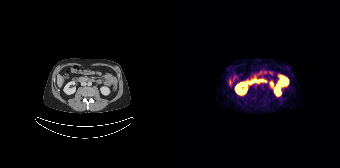
Two-panel axial: CT | PSMA PET, 68Ga tracer. Slice position z = -1390 mm. PET matrix 168×168, 4.1 mm in-plane voxel size. No PSMA-avid tumor lesions on this slice.